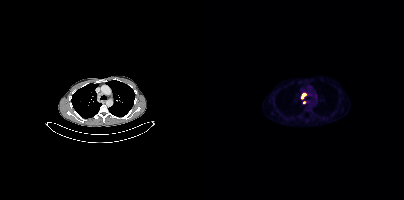
Coordinates are pixels of the whole 404×200 image, on the PET (right) panel. PSMA-avid tumor lesion bounding box (x0, y0)-(x1, y1): (301, 93)-(306, 98). Small PSMA-avid focus (2 to 4 PET voxels across) near (center x, center y): (304, 102).